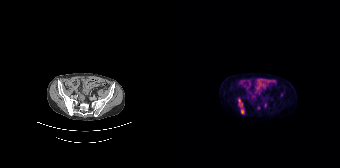
Technique: Two-panel axial: CT | PSMA PET, [18F]PSMA-1007 tracer.
Findings: Coordinates are pixels of the whole 340×168 image, on the PET (right) panel. PSMA-avid tumor lesion bounding boxes (x0,y0,x1,y1): [238,98,244,112], [264,103,266,107]. Small PSMA-avid foci (2 to 4 PET voxels across) near (center x, center y): (258, 107), (282, 94).